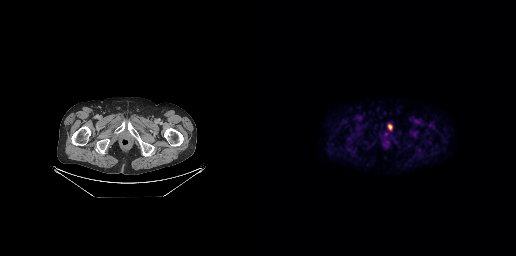
Technique: Paired axial CT (left) and PSMA PET (right), [18F]PSMA-1007 tracer. PET matrix 256×256, 2.7 mm in-plane voxel size.
Findings: Coordinates are pixels of the whole 516×256 image, on the PET (right) panel. PSMA-avid tumor lesion bounding box (x1, y1, x2, y2): x1=388 y1=124 x2=392 y2=129.